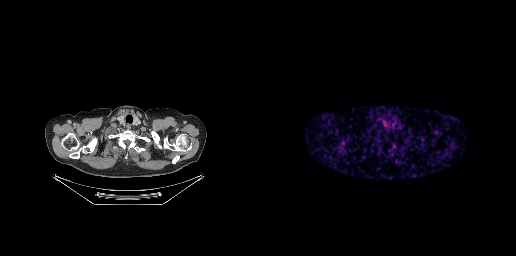
Negative for PSMA-avid disease on this slice. Two-panel axial: CT | PSMA PET, [68Ga]Ga-PSMA-11 tracer. PET matrix 256×256, 2.7 mm in-plane voxel size.